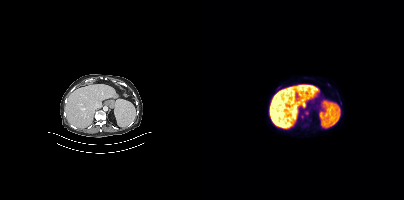
Coordinates are pixels of the whole 404×200 image, on the PET (right) panel. (showing 2 of 3 foci) Small PSMA-avid foci (2 to 4 PET voxels across) near (center x, center y): (307, 112) | (278, 87).